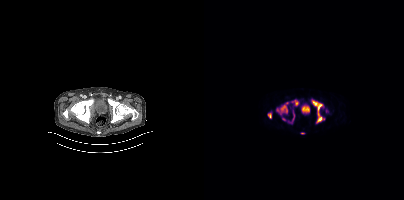
Coordinates are pixels of the whole 404×200 image, on the PET (right) panel. (showing 5 of 10 foci) PSMA-avid tumor lesion bounding boxes (x0,y0,x1,y1): [312,101,322,122] [276,102,288,114] [268,112,271,118] [295,100,298,105]. Small PSMA-avid focus (2 to 4 PET voxels across) near (center x, center y): (283, 119).